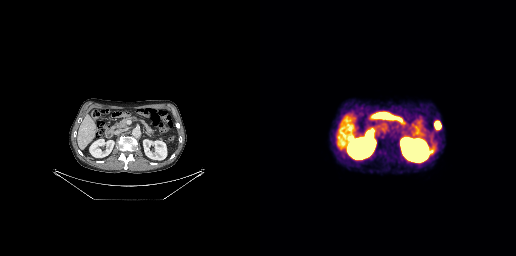
Findings: Coordinates are pixels of the whole 516×256 image, on the PET (right) panel. PSMA-avid tumor lesion bounding box (x1, y1, x2, y2): x1=434 y1=121 x2=440 y2=129.
- Left: CT. Right: PSMA PET, same axial level, [68Ga]Ga-PSMA-11 tracer
- acquired on GE Discovery 690
- slice 127 of 263